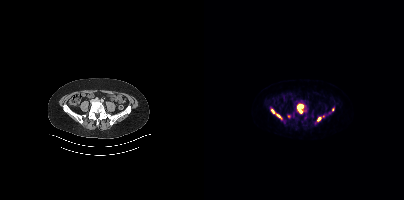
Coordinates are pixels of the whole 404×200 image, on the PET (right) panel. PSMA-avid tumor lesion bounding boxes (partial; 2 more foci not listed):
| # | x0 | y0 | x1 | y1 |
|---|---|---|---|---|
| 1 | 297 | 104 | 303 | 113 |
| 2 | 271 | 109 | 281 | 118 |
| 3 | 317 | 117 | 321 | 121 |
Small PSMA-avid focus (2 to 4 PET voxels across) near (center x, center y): (333, 109).
Left: CT. Right: PSMA PET, same axial level, [18F]PSMA-1007 tracer. Slice 131 of 444. PET matrix 200×200, 4.1 mm in-plane voxel size.